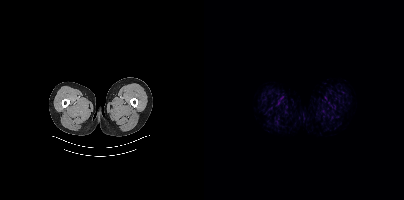
No PSMA-avid tumor lesions on this slice. Left: CT. Right: PSMA PET, same axial level, 18F-PSMA tracer. Acquired on Siemens Biograph mCT Flow 20. PET matrix 200×200, 4.1 mm in-plane voxel size.